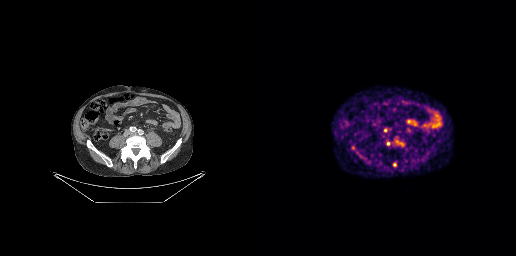
{"modality":"PSMA PET/CT","view":"axial","tracer":"[68Ga]Ga-PSMA-11","image_size":[516,256],"boxes_on":"pet_panel","coord_format":"x0,y0,x1,y1","lesion_bboxes":[[393,162,396,166],[384,128,387,132]],"small_foci_centers":[[353,147],[388,143]]}